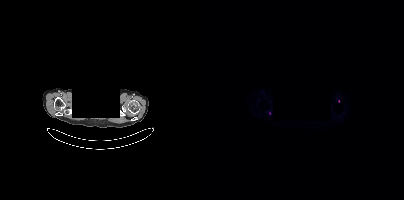
- Two-panel axial: CT | PSMA PET, [68Ga]Ga-PSMA-11 tracer
- acquired on Siemens Biograph mCT Flow 20
- slice position z = -917 mm
- PET matrix 200×200, 4.1 mm in-plane voxel size
- head region blanked for anonymization (face removed)
Findings: Coordinates are pixels of the whole 404×200 image, on the PET (right) panel. (showing 1 of 2 foci) Small PSMA-avid focus (2 to 4 PET voxels across) near (center x, center y): (269, 113).